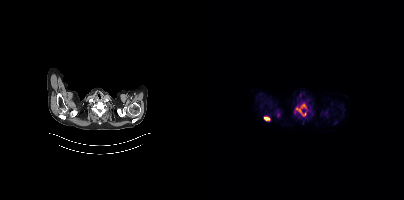
Technique: Paired axial CT (left) and PSMA PET (right), 18F tracer.
Findings: Coordinates are pixels of the whole 404×200 image, on the PET (right) panel. PSMA-avid tumor lesion bounding boxes (x0, y0)-(x1, y1): (296, 104)-(308, 115); (264, 117)-(269, 120).